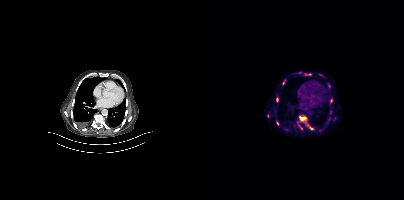
{"image_size":[404,200],"boxes_on":"pet_panel","coord_format":"x0,y0,x1,y1","partial":true,"lesion_bboxes":[[299,115,314,130],[304,73,311,75],[276,97,278,102],[298,125,303,130],[282,80,285,84],[276,121,279,125]],"small_foci_centers":[[331,100],[268,115],[330,112],[329,119],[300,72],[334,118]],"modality":"PSMA PET/CT","view":"axial","tracer":"18F-PSMA"}